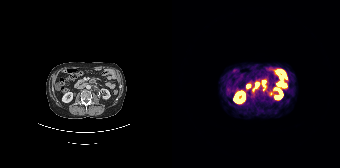
Coordinates are pixels of the whole 340×168 image, on the PET (right) panel. PSMA-avid tumor lesion bounding box (x0,y0,x1,y1): [253,82,258,90].
modality: PSMA PET/CT | tracer: 68Ga-PSMA | view: axial